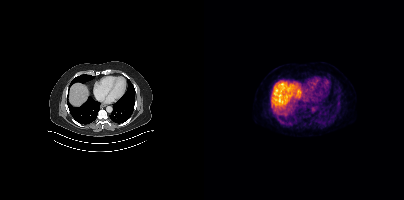
Negative for PSMA-avid disease on this slice. Two-panel axial: CT | PSMA PET, [18F]PSMA-1007 tracer. Acquired on Siemens Biograph mCT Flow 20.